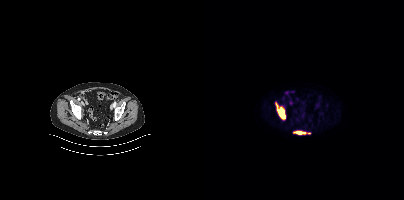
Coordinates are pixels of the whole 404×200 image, on the PET (right) panel. PSMA-avid tumor lesion bounding boxes (x0,y0,x1,y1): [276,103,285,119] [293,131,305,134]. Small PSMA-avid focus (2 to 4 PET voxels across) near (center x, center y): (308, 133).